modality: PSMA PET/CT | tracer: [18F]PSMA-1007 | view: axial
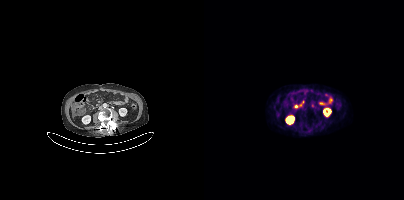
Coordinates are pixels of the whole 404×200 image, on the PET (right) panel. PSMA-avid tumor lesion bounding box (x1, y1, x2, y2): x1=311 y1=105 x2=315 y2=107.